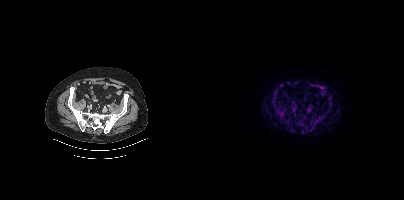
Paired axial CT (left) and PSMA PET (right), 18F-PSMA tracer. Slice 129 of 462. No tumor lesions annotated on this slice.